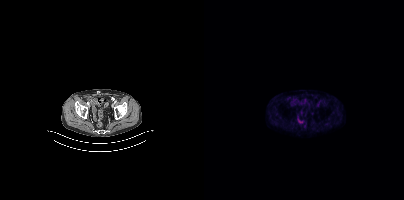
No tumor lesions annotated on this slice.